Two-panel axial: CT | PSMA PET, [18F]PSMA-1007 tracer. Acquired on GE Discovery 690. PET matrix 256×256, 2.7 mm in-plane voxel size.
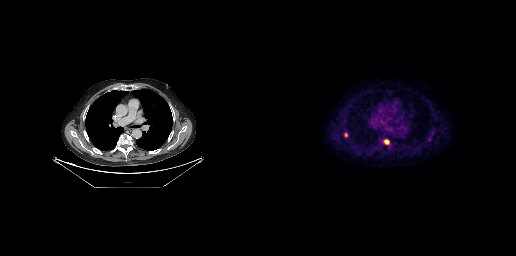
Coordinates are pixels of the whole 516×256 image, on the PET (right) panel. PSMA-avid tumor lesion bounding boxes:
| # | x0 | y0 | x1 | y1 |
|---|---|---|---|---|
| 1 | 384 | 139 | 389 | 144 |
| 2 | 344 | 133 | 347 | 137 |
| 3 | 428 | 137 | 431 | 141 |